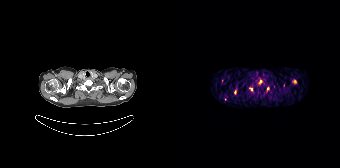
Findings: Coordinates are pixels of the whole 340×168 image, on the PET (right) panel. (showing 5 of 8 foci) PSMA-avid tumor lesion bounding boxes (x1, y1, x2, y2): x1=292 y1=79 x2=296 y2=83 | x1=259 y1=80 x2=262 y2=84 | x1=249 y1=87 x2=252 y2=91 | x1=234 y1=90 x2=236 y2=94. Small PSMA-avid focus (2 to 4 PET voxels across) near (center x, center y): (268, 88).
Technique: Left: CT. Right: PSMA PET, same axial level, 68Ga-PSMA tracer. acquired on Siemens Biograph 64-4R TruePoint. slice 136 of 165.